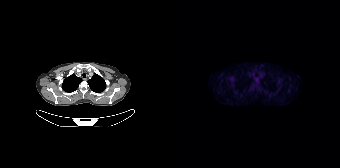
This slice has no annotated PSMA-avid lesion.